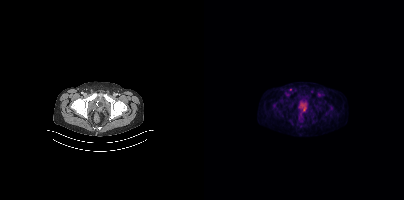
{"modality":"PSMA PET/CT","view":"axial","tracer":"18F","image_size":[404,200],"boxes_on":"pet_panel","coord_format":"x0,y0,x1,y1","lesion_bboxes":[],"small_foci_centers":[[290,89]]}